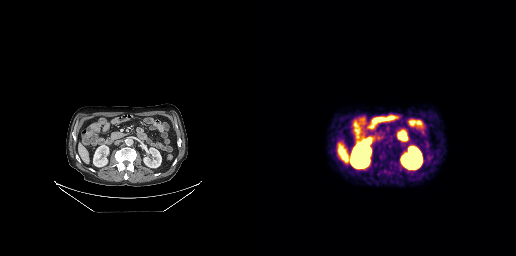
Findings: This slice has no annotated PSMA-avid lesion.
Technique: Paired axial CT (left) and PSMA PET (right), 68Ga tracer. PET matrix 256×256, 2.7 mm in-plane voxel size.